modality: PSMA PET/CT | tracer: 18F-PSMA | view: axial | PET matrix: 200×200
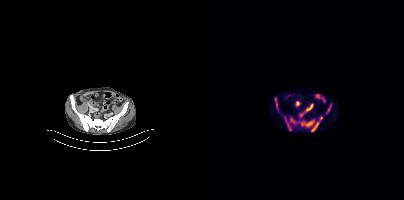
Coordinates are pixels of the whole 404×200 image, on the PET (right) panel. (showing 4 of 5 foci) PSMA-avid tumor lesion bounding boxes (x0,y0,x1,y1): [300,116,322,131]; [284,116,296,130]; [274,97,278,110]; [326,103,331,114].